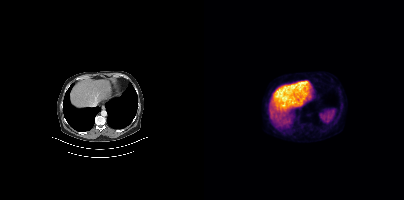
No PSMA-avid tumor lesions on this slice.